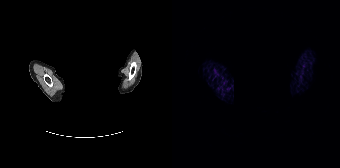
{"modality":"PSMA PET/CT","view":"axial","tracer":"68Ga-PSMA","image_size":[340,168],"boxes_on":"pet_panel","coord_format":"x0,y0,x1,y1","psma_avid_lesions":false,"de-identification":"facial region redacted"}